Two-panel axial: CT | PSMA PET, 18F tracer.
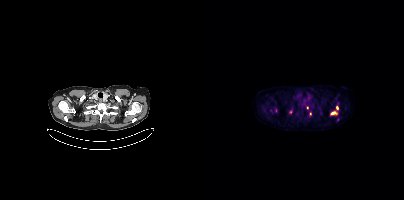
Coordinates are pixels of the whole 404×200 image, on the PET (right) panel. PSMA-avid tumor lesion bounding boxes (partial; 1 more focus not listed):
| # | x0 | y0 | x1 | y1 |
|---|---|---|---|---|
| 1 | 331 | 112 | 337 | 114 |
Small PSMA-avid foci (2 to 4 PET voxels across) near (center x, center y): (290, 111); (337, 107); (307, 107); (310, 113).